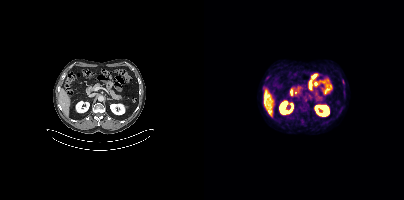
Two-panel axial: CT | PSMA PET, 18F-PSMA tracer. Acquired on Siemens Biograph mCT Flow 20. Slice 240 of 454. Coordinates are pixels of the whole 404×200 image, on the PET (right) panel. Small PSMA-avid focus (2 to 4 PET voxels across) near (center x, center y): (343, 81).